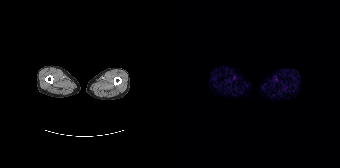
{"modality":"PSMA PET/CT","view":"axial","tracer":"68Ga","image_size":[340,168],"boxes_on":"pet_panel","coord_format":"x0,y0,x1,y1","psma_avid_lesions":false}